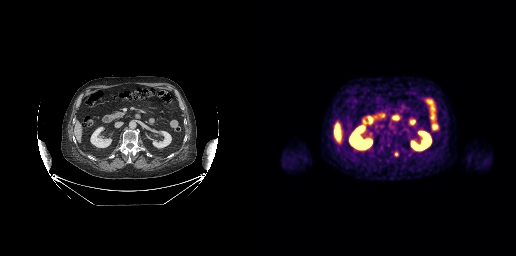
modality: PSMA PET/CT | tracer: 18F-PSMA | view: axial | PET matrix: 256×256
Coordinates are pixels of the whole 516×256 image, on the PET (right) panel. PSMA-avid tumor lesion bounding box (x0,y0,x1,y1): [395,152,398,156].